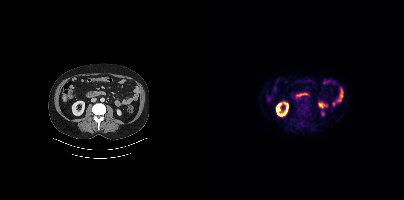
{"modality":"PSMA PET/CT","view":"axial","tracer":"18F-PSMA","image_size":[404,200],"boxes_on":"pet_panel","coord_format":"x0,y0,x1,y1","lesion_bboxes":[[296,105,307,117],[299,122,303,126]]}